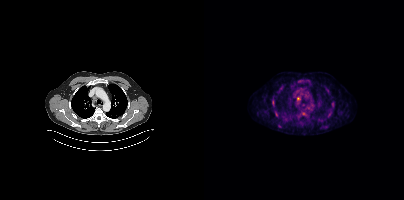
Coordinates are pixels of the whole 404×200 image, on the PET (right) panel. (showing 3 of 4 foci) PSMA-avid tumor lesion bounding box (x0, y0)-(x1, y1): (301, 111)-(305, 115). Small PSMA-avid foci (2 to 4 PET voxels across) near (center x, center y): (298, 98); (275, 112).